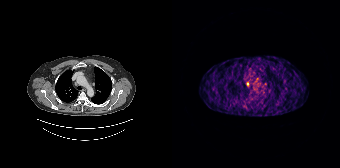
{"modality":"PSMA PET/CT","view":"axial","tracer":"68Ga-PSMA","image_size":[340,168],"boxes_on":"pet_panel","coord_format":"x0,y0,x1,y1","lesion_bboxes":[[263,82,266,86],[246,82,249,86]],"small_foci_centers":[[256,90]]}